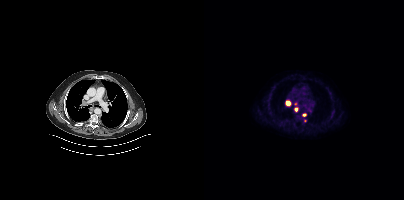
Paired axial CT (left) and PSMA PET (right), 18F-PSMA tracer. Slice position z = -392 mm. PET matrix 200×200, 4.1 mm in-plane voxel size.
Coordinates are pixels of the whole 404×200 image, on the PET (right) panel. PSMA-avid tumor lesion bounding boxes (partial; 1 more focus not listed):
| # | x0 | y0 | x1 | y1 |
|---|---|---|---|---|
| 1 | 285 | 100 | 291 | 105 |
| 2 | 294 | 107 | 298 | 111 |
| 3 | 302 | 113 | 306 | 116 |
Small PSMA-avid focus (2 to 4 PET voxels across) near (center x, center y): (295, 103).